- Paired axial CT (left) and PSMA PET (right), 18F tracer
- acquired on Siemens Biograph mCT Flow 20
- PET matrix 200×200, 4.1 mm in-plane voxel size
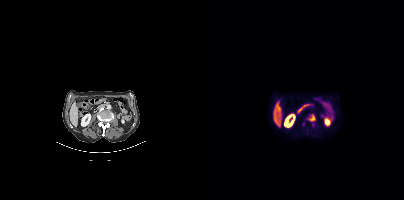
Findings: Coordinates are pixels of the whole 404×200 image, on the PET (right) panel. Small PSMA-avid focus (2 to 4 PET voxels across) near (center x, center y): (312, 118).